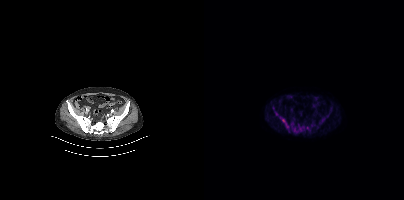
Technique: Two-panel axial: CT | PSMA PET, [18F]PSMA-1007 tracer. acquired on Siemens Biograph mCT Flow 20. slice 120 of 427.
Findings: Coordinates are pixels of the whole 404×200 image, on the PET (right) panel. (showing 7 of 9 foci) PSMA-avid tumor lesion bounding boxes (x0,y0,x1,y1): [275,111,290,131]; [292,122,304,133]; [319,117,325,123]; [306,126,310,130]. Small PSMA-avid foci (2 to 4 PET voxels across) near (center x, center y): (312, 125); (327, 116); (273, 108).